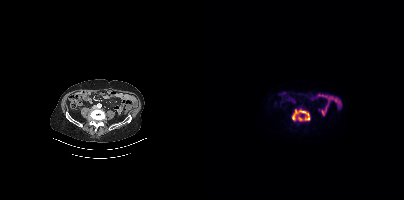
modality: PSMA PET/CT | tracer: 18F-PSMA | view: axial | PET matrix: 200×200
Coordinates are pixels of the whole 404×200 image, on the PET (right) panel. PSMA-avid tumor lesion bounding box (x0, y0)-(x1, y1): (291, 108)-(310, 121).